Left: CT. Right: PSMA PET, same axial level, 18F tracer. Acquired on Siemens Biograph mCT Flow 20. PET matrix 200×200, 4.1 mm in-plane voxel size.
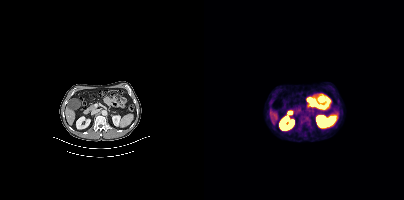
Coordinates are pixels of the whole 404×200 image, on the PET (right) panel. PSMA-avid tumor lesion bounding box (x1, y1, x2, y2): x1=300 y1=115 x2=310 y2=125. Small PSMA-avid focus (2 to 4 PET voxels across) near (center x, center y): (304, 135).